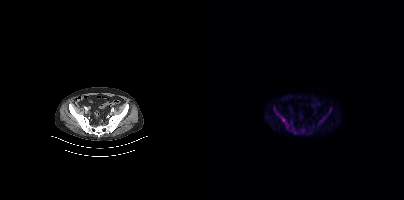
modality: PSMA PET/CT | tracer: [18F]PSMA-1007 | view: axial | PET matrix: 200×200
Coordinates are pixels of the whole 404×200 image, on the PET (right) panel. (showing 4 of 6 foci) PSMA-avid tumor lesion bounding boxes (x0,y0,x1,y1): [273,109,289,129], [318,108,331,124], [292,126,297,134], [300,129,305,133].